Technique: Left: CT. Right: PSMA PET, same axial level, [68Ga]Ga-PSMA-11 tracer. acquired on Siemens Biograph 64-4R TruePoint. PET matrix 168×168, 4.1 mm in-plane voxel size.
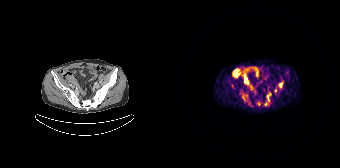
Findings: Coordinates are pixels of the whole 340×168 image, on the PET (right) panel. (showing 3 of 6 foci) PSMA-avid tumor lesion bounding boxes (x0,y0,x1,y1): [279,83,282,87] [267,95,269,100]. Small PSMA-avid focus (2 to 4 PET voxels across) near (center x, center y): (275, 90).